Head region blanked for anonymization (face removed). Paired axial CT (left) and PSMA PET (right), 68Ga-PSMA tracer. Acquired on GE Discovery 690. PET matrix 256×256, 2.7 mm in-plane voxel size.
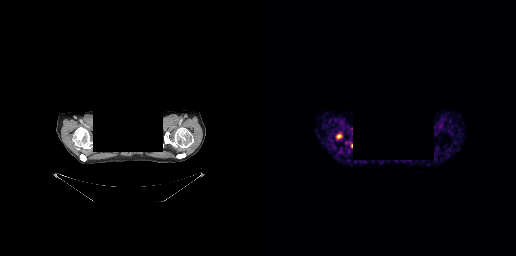
Coordinates are pixels of the whole 516×256 image, on the PET (right) panel. PSMA-avid tumor lesion bounding box (x0, y0)-(x1, y1): (337, 134)-(341, 137).